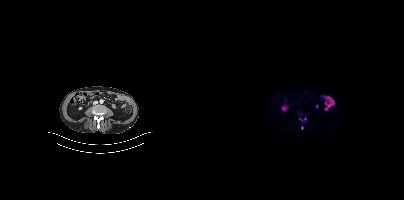
Coordinates are pixels of the whole 404×200 image, on the PET (right) panel. (showing 1 of 2 foci) Small PSMA-avid focus (2 to 4 PET voxels across) near (center x, center y): (302, 127).